Paired axial CT (left) and PSMA PET (right), 18F-PSMA tracer.
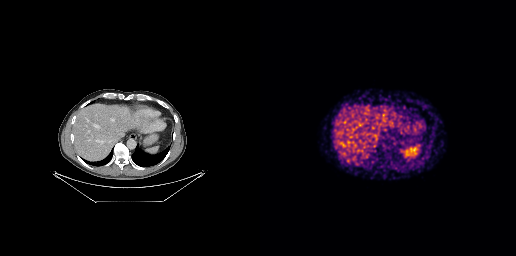
This slice has no annotated PSMA-avid lesion.